- an anonymization step blacked out a rectangle over the head in this scan
- Paired axial CT (left) and PSMA PET (right), [18F]PSMA-1007 tracer
- acquired on Siemens Biograph mCT Flow 20
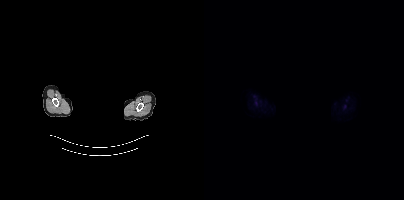
Findings: This slice has no annotated PSMA-avid lesion.